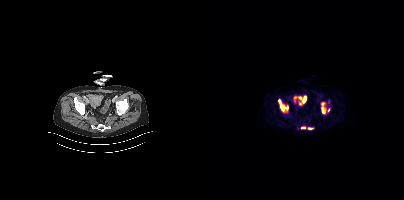
Paired axial CT (left) and PSMA PET (right), [18F]PSMA-1007 tracer. Acquired on Siemens Biograph mCT Flow 20. Slice 68 of 401. PET matrix 200×200, 4.1 mm in-plane voxel size. Coordinates are pixels of the whole 404×200 image, on the PET (right) panel. (showing 4 of 5 foci) PSMA-avid tumor lesion bounding boxes (x1, y1, x2, y2): x1=278 y1=100 x2=288 y2=111; x1=321 y1=102 x2=325 y2=113; x1=301 y1=127 x2=305 y2=128; x1=308 y1=128 x2=313 y2=129.